Two-panel axial: CT | PSMA PET, [18F]PSMA-1007 tracer. Acquired on GE Discovery 690. Slice 102 of 263. PET matrix 256×256, 2.7 mm in-plane voxel size.
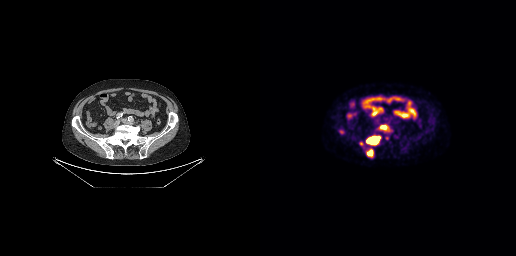
Coordinates are pixels of the whole 516×256 image, on the PET (right) panel. (showing 4 of 5 foci) PSMA-avid tumor lesion bounding boxes (x1, y1, x2, y2): x1=366 y1=135 x2=381 y2=145; x1=379 y1=124 x2=389 y2=131; x1=366 y1=149 x2=373 y2=156. Small PSMA-avid focus (2 to 4 PET voxels across) near (center x, center y): (361, 143).